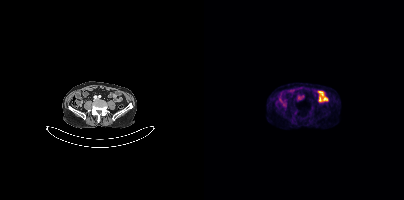
Paired axial CT (left) and PSMA PET (right), 18F-PSMA tracer. Negative for PSMA-avid disease on this slice.